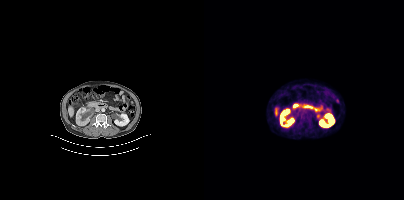
No tumor lesions annotated on this slice. Paired axial CT (left) and PSMA PET (right), 18F-PSMA tracer. Slice 170 of 387. PET matrix 200×200, 4.1 mm in-plane voxel size.